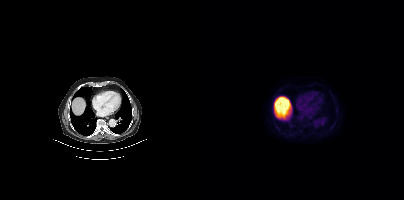
No tumor lesions annotated on this slice.